- Paired axial CT (left) and PSMA PET (right), 18F tracer
- slice 85 of 401
- PET matrix 200×200, 4.1 mm in-plane voxel size
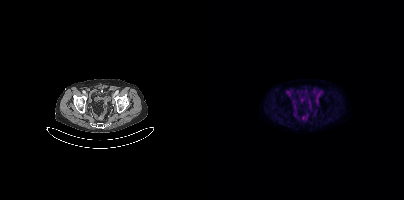
Findings: This slice has no annotated PSMA-avid lesion.